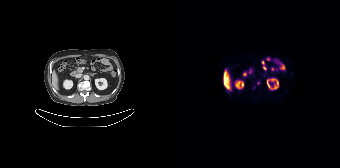
modality: PSMA PET/CT | tracer: [18F]PSMA-1007 | view: axial | PET matrix: 168×168
Only PSMA-avid lesion pieces thinner than 2 PET voxels on this slice (not listed).